Technique: Left: CT. Right: PSMA PET, same axial level, 18F-PSMA tracer. acquired on Siemens Biograph mCT Flow 20.
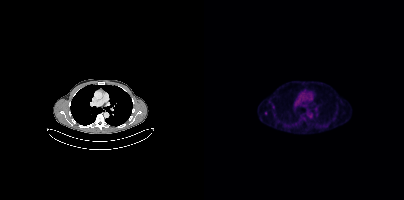
Findings: Coordinates are pixels of the whole 404×200 image, on the PET (right) panel. PSMA-avid tumor lesion bounding box (x0, y0)-(x1, y1): (264, 111)-(267, 115).